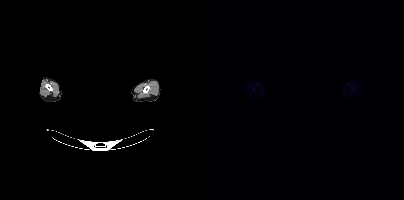
{"modality":"PSMA PET/CT","view":"axial","tracer":"[18F]PSMA-1007","image_size":[404,200],"boxes_on":"pet_panel","coord_format":"x0,y0,x1,y1","psma_avid_lesions":false,"redaction":"privacy mask over head"}